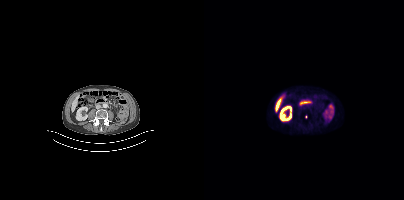
{"modality":"PSMA PET/CT","view":"axial","tracer":"[18F]PSMA-1007","image_size":[404,200],"boxes_on":"pet_panel","coord_format":"x0,y0,x1,y1","lesion_bboxes":[],"small_foci_centers":[[305,116]]}